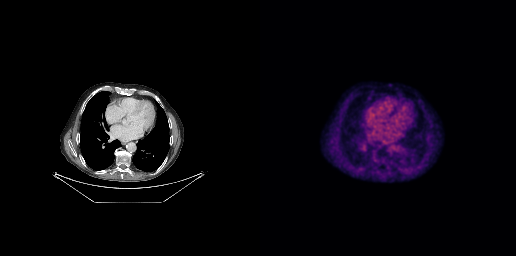
{"modality":"PSMA PET/CT","view":"axial","tracer":"18F-PSMA","image_size":[516,256],"boxes_on":"pet_panel","coord_format":"x0,y0,x1,y1","psma_avid_lesions":false}